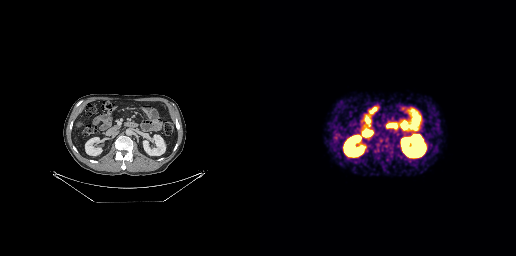
Coordinates are pixels of the whole 516×256 image, on the PET (right) panel. PSMA-avid tumor lesion bounding boxes:
| # | x0 | y0 | x1 | y1 |
|---|---|---|---|---|
| 1 | 380 | 140 | 391 | 151 |
Two-panel axial: CT | PSMA PET, [18F]PSMA-1007 tracer. Slice 150 of 299. PET matrix 256×256, 2.7 mm in-plane voxel size.